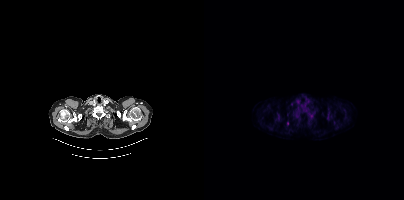
{"image_size":[404,200],"boxes_on":"pet_panel","coord_format":"x0,y0,x1,y1","lesion_bboxes":[],"small_foci_centers":[[287,123]],"modality":"PSMA PET/CT","view":"axial","tracer":"18F-PSMA"}